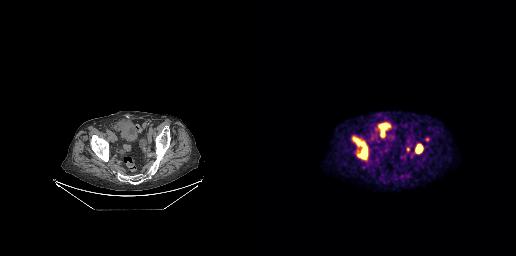
Coordinates are pixels of the whole 516×256 image, on the PET (right) panel. PSMA-avid tumor lesion bounding boxes (x1, y1, x2, y2): x1=353 y1=137 x2=367 y2=159 / x1=379 y1=124 x2=386 y2=135 / x1=416 y1=144 x2=422 y2=152.